Two-panel axial: CT | PSMA PET, 18F-PSMA tracer. Slice 351 of 454. PET matrix 200×200, 4.1 mm in-plane voxel size.
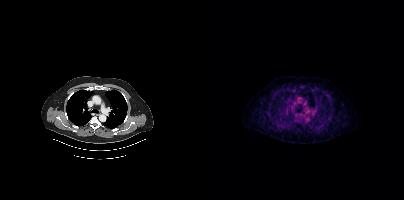
Negative for PSMA-avid disease on this slice.